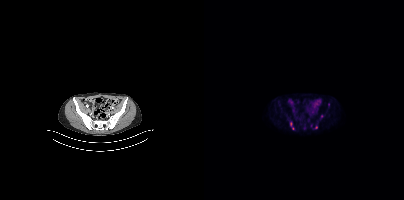
Coordinates are pixels of the whole 404×200 image, on the PET (right) panel. (showing 1 of 3 foci) Small PSMA-avid focus (2 to 4 PET voxels across) near (center x, center y): (321, 115).